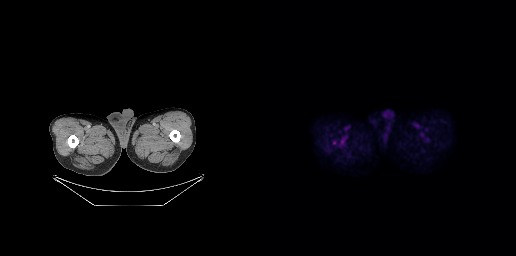
modality: PSMA PET/CT | tracer: 18F-PSMA | view: axial
This slice has no annotated PSMA-avid lesion.